Technique: Paired axial CT (left) and PSMA PET (right), 68Ga-PSMA tracer. acquired on GE Discovery 690.
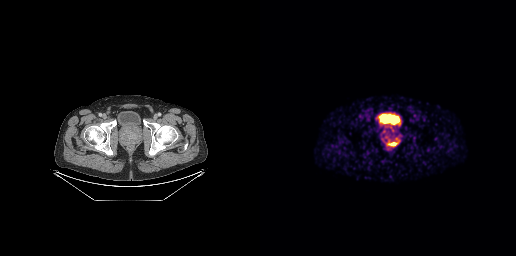
Findings: Coordinates are pixels of the whole 516×256 image, on the PET (right) panel. PSMA-avid tumor lesion bounding box (x0, y0)-(x1, y1): (389, 142)-(395, 145).